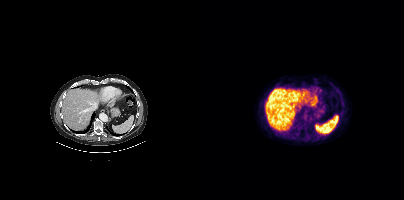
Negative for PSMA-avid disease on this slice.